Paired axial CT (left) and PSMA PET (right), 18F tracer. Acquired on GE Discovery 690. Slice 156 of 263. PET matrix 256×256, 2.7 mm in-plane voxel size.
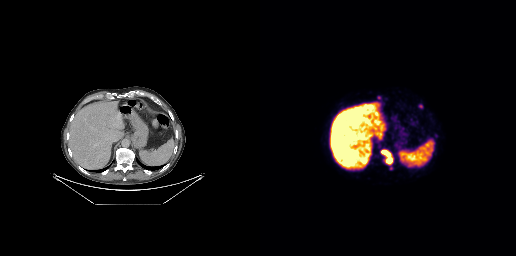
Coordinates are pixels of the whole 516×256 image, on the PET (right) panel. PSMA-avid tumor lesion bounding boxes:
| # | x0 | y0 | x1 | y1 |
|---|---|---|---|---|
| 1 | 381 | 149 | 392 | 164 |
| 2 | 377 | 96 | 381 | 99 |
Small PSMA-avid foci (2 to 4 PET voxels across) near (center x, center y): (420, 106); (379, 146).